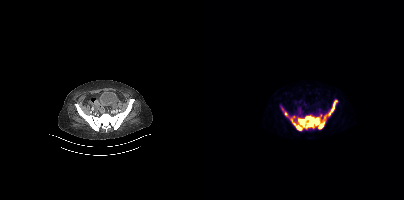
{"modality":"PSMA PET/CT","view":"axial","tracer":"[68Ga]Ga-PSMA-11","image_size":[404,200],"boxes_on":"pet_panel","coord_format":"x0,y0,x1,y1","lesion_bboxes":[[292,116,319,128],[326,100,337,116],[295,124,302,130],[284,111,290,118],[280,105,283,111]],"small_foci_centers":[[322,116],[323,121],[320,125]]}